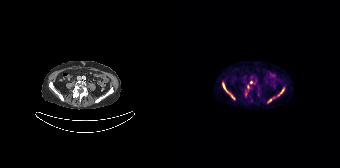
Coordinates are pixels of the whole 340×168 image, on the PET (right) panel. (showing 9 of 10 foci) PSMA-avid tumor lesion bounding boxes (x0,y0,x1,y1): [222,82,234,99]; [247,85,252,90]; [267,97,274,102]; [281,88,284,92]. Small PSMA-avid foci (2 to 4 PET voxels across) near (center x, center y): (278, 95); (251, 82); (245, 94); (255, 81); (258, 94).